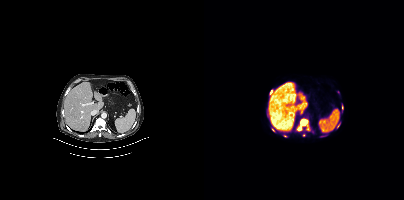
modality: PSMA PET/CT | tracer: 18F-PSMA | view: axial | PET matrix: 200×200
Coordinates are pixels of the whole 404×200 image, on the PET (right) panel. (showing 3 of 6 foci) PSMA-avid tumor lesion bounding boxes (x0, y0)-(x1, y1): (298, 119)-(307, 130) / (270, 90)-(272, 94). Small PSMA-avid focus (2 to 4 PET voxels across) near (center x, center y): (273, 130).